- Paired axial CT (left) and PSMA PET (right), [18F]PSMA-1007 tracer
- acquired on Siemens Biograph mCT Flow 20
- slice position z = -667 mm
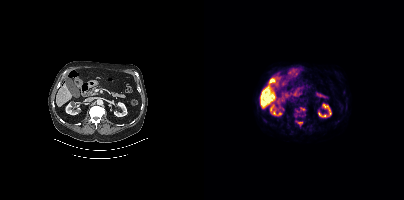
Findings: Coordinates are pixels of the whole 404×200 image, on the PET (right) panel. (showing 2 of 3 foci) PSMA-avid tumor lesion bounding boxes (x0, y0)-(x1, y1): (296, 121)-(302, 125); (300, 107)-(304, 110).